modality: PSMA PET/CT | tracer: 68Ga-PSMA | view: axial | PET matrix: 256×256 | de-identification: privacy mask over head
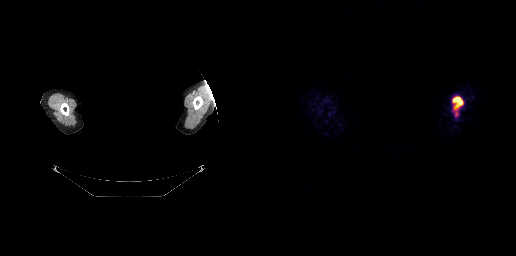
Coordinates are pixels of the whole 516×256 image, on the PET (right) panel. PSMA-avid tumor lesion bounding box (x0, y0)-(x1, y1): (453, 96)-(463, 109).